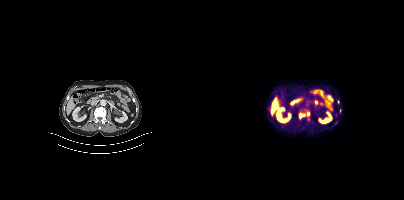
Coordinates are pixels of the whole 404×200 image, on the PET (right) panel. (showing 2 of 4 foci) PSMA-avid tumor lesion bounding box (x1, y1, x2, y2): x1=299 y1=113 x2=305 y2=118. Small PSMA-avid focus (2 to 4 PET voxels across) near (center x, center y): (308, 113).